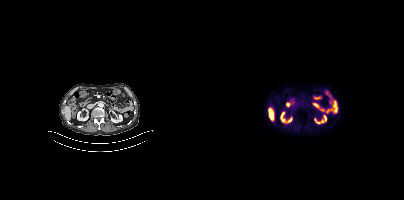
No PSMA-avid tumor lesions on this slice.